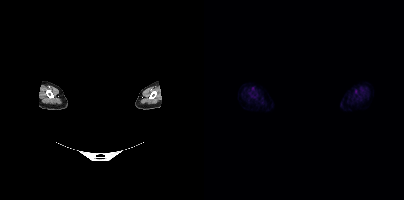
Findings: No PSMA-avid tumor lesions on this slice.
- facial anatomy redacted by setting a rectangular region of the head to black
- Two-panel axial: CT | PSMA PET, [18F]PSMA-1007 tracer
- PET matrix 200×200, 4.1 mm in-plane voxel size